modality: PSMA PET/CT | tracer: 18F-PSMA | view: axial | PET matrix: 200×200
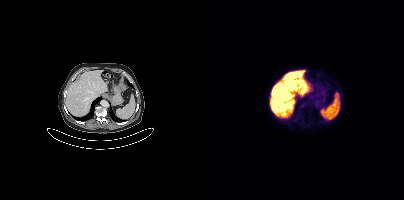
Coordinates are pixels of the whole 404×200 image, on the PET (right) panel. Small PSMA-avid focus (2 to 4 PET voxels across) near (center x, center y): (303, 105).